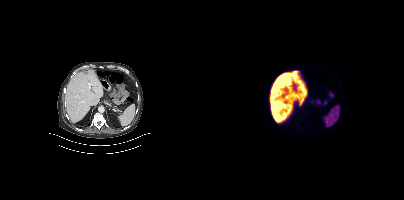
Paired axial CT (left) and PSMA PET (right), [18F]PSMA-1007 tracer. Acquired on Siemens Biograph mCT Flow 20. Slice position z = -678 mm. This slice has no annotated PSMA-avid lesion.